Facial anatomy redacted by setting a rectangular region of the head to black. Left: CT. Right: PSMA PET, same axial level, [68Ga]Ga-PSMA-11 tracer. Acquired on Siemens Biograph 64-4R TruePoint. Slice position z = -628 mm. PET matrix 168×168, 4.1 mm in-plane voxel size.
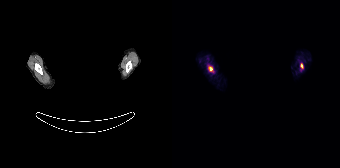
Coordinates are pixels of the whole 340×168 image, on the PET (right) panel. PSMA-avid tumor lesion bounding boxes (x0, y0)-(x1, y1): (208, 66)-(213, 72) / (300, 63)-(303, 68).